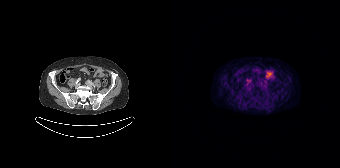
modality: PSMA PET/CT | tracer: [68Ga]Ga-PSMA-11 | view: axial
No PSMA-avid tumor lesions on this slice.